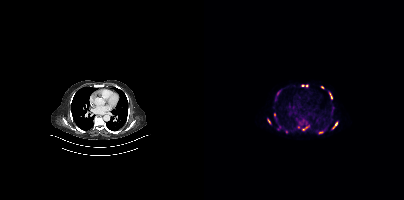
Technique: Left: CT. Right: PSMA PET, same axial level, 68Ga-PSMA tracer. acquired on Siemens Biograph mCT Flow 20. slice position z = 802 mm. PET matrix 200×200, 4.1 mm in-plane voxel size.
Findings: Coordinates are pixels of the whole 404×200 image, on the PET (right) panel. (showing 11 of 14 foci) PSMA-avid tumor lesion bounding boxes (x1, y1, x2, y2): x1=332 y1=122 x2=337 y2=129; x1=329 y1=92 x2=332 y2=98; x1=302 y1=125 x2=308 y2=130; x1=267 y1=119 x2=270 y2=123. Small PSMA-avid foci (2 to 4 PET voxels across) near (center x, center y): (301, 124); (320, 132); (279, 127); (322, 87); (302, 85); (306, 85); (278, 92).